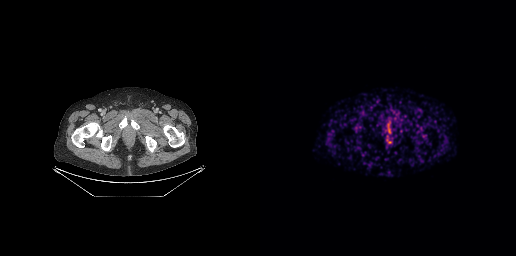
Only PSMA-avid lesion pieces thinner than 2 PET voxels on this slice (not listed). Paired axial CT (left) and PSMA PET (right), 68Ga-PSMA tracer. Slice position z = -900 mm. PET matrix 256×256, 2.7 mm in-plane voxel size.